Paired axial CT (left) and PSMA PET (right), [18F]PSMA-1007 tracer. Acquired on Siemens Biograph 64-4R TruePoint. PET matrix 168×168, 4.1 mm in-plane voxel size.
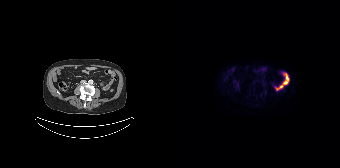
Negative for PSMA-avid disease on this slice.